De-identified by setting a box covering the face to black before release.
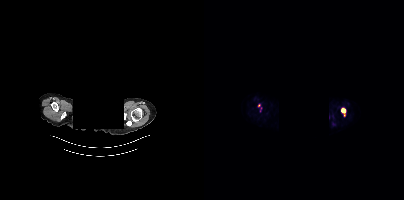
Coordinates are pixels of the whole 404×200 image, on the PET (right) panel. (showing 2 of 4 foci) PSMA-avid tumor lesion bounding box (x0, y0)-(x1, y1): (341, 107)-(346, 116). Small PSMA-avid focus (2 to 4 PET voxels across) near (center x, center y): (259, 105).